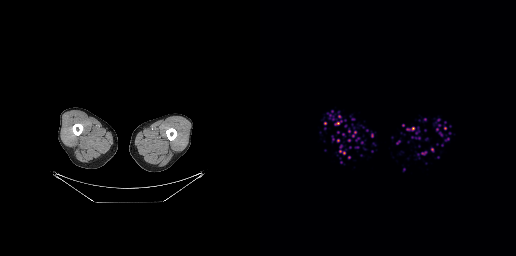
No PSMA-avid tumor lesions on this slice. Left: CT. Right: PSMA PET, same axial level, 68Ga-PSMA tracer. Slice position z = -897 mm.